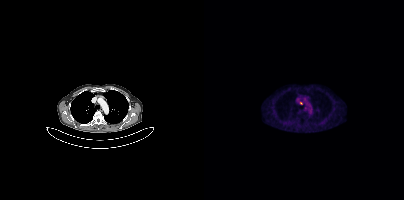
{"modality":"PSMA PET/CT","view":"axial","tracer":"[18F]PSMA-1007","image_size":[404,200],"boxes_on":"pet_panel","coord_format":"x0,y0,x1,y1","lesion_bboxes":[],"small_foci_centers":[[301,103]]}